Technique: Two-panel axial: CT | PSMA PET, [18F]PSMA-1007 tracer. slice position z = -720 mm.
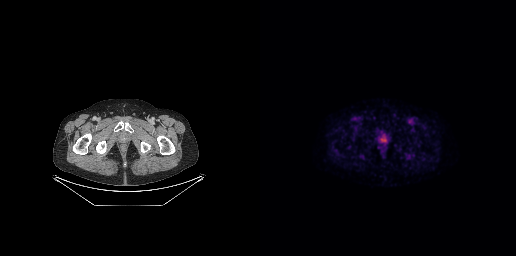
Findings: Coordinates are pixels of the whole 516×256 image, on the PET (right) panel. Small PSMA-avid focus (2 to 4 PET voxels across) near (center x, center y): (383, 139).